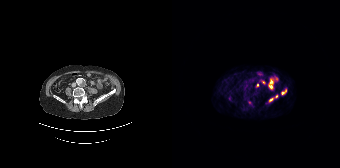
Coordinates are pixels of the whole 340×168 image, on the PET (right) panel. PSMA-avid tumor lesion bounding boxes:
| # | x0 | y0 | x1 | y1 |
|---|---|---|---|---|
| 1 | 269 | 98 | 273 | 101 |
Small PSMA-avid foci (2 to 4 PET voxels across) near (center x, center y): (276, 96); (257, 85); (285, 90); (282, 93).
Paired axial CT (left) and PSMA PET (right), [68Ga]Ga-PSMA-11 tracer. Acquired on Siemens Biograph 64-4R TruePoint. Slice 57 of 165. PET matrix 168×168, 4.1 mm in-plane voxel size.